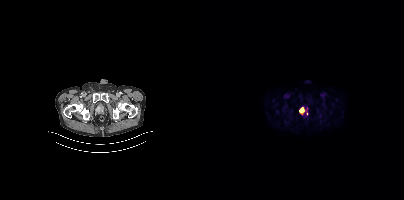
Findings: Coordinates are pixels of the whole 404×200 image, on the PET (right) panel. PSMA-avid tumor lesion bounding box (x0, y0)-(x1, y1): (300, 108)-(307, 115).
Technique: Paired axial CT (left) and PSMA PET (right), 18F-PSMA tracer.